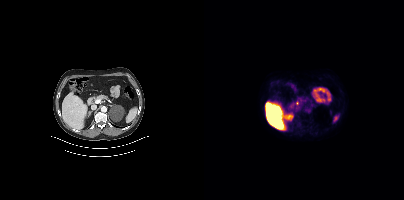
Negative for PSMA-avid disease on this slice.